Paired axial CT (left) and PSMA PET (right), [18F]PSMA-1007 tracer. Slice position z = -799 mm. PET matrix 200×200, 4.1 mm in-plane voxel size.
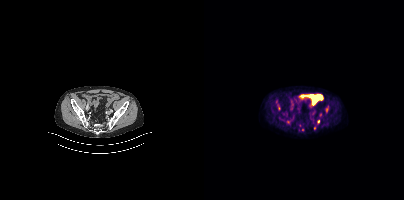
Coordinates are pixels of the whole 404×200 image, on the PET (right) panel. (showing 2 of 5 foci) Small PSMA-avid foci (2 to 4 PET voxels across) near (center x, center y): (326, 109), (318, 121).